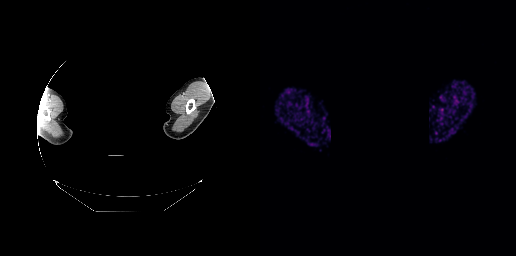
- an anonymization step blacked out a rectangle over the head in this scan
- Paired axial CT (left) and PSMA PET (right), 68Ga-PSMA tracer
- acquired on GE Discovery 690
- PET matrix 256×256, 2.7 mm in-plane voxel size
Findings: This slice has no annotated PSMA-avid lesion.